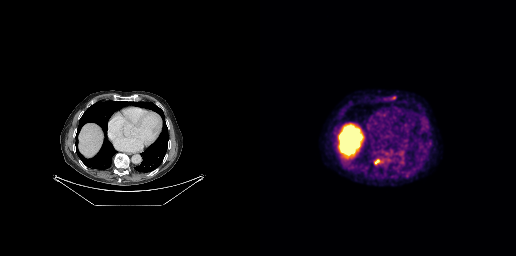
modality: PSMA PET/CT | tracer: 18F-PSMA | view: axial
Coordinates are pixels of the whole 516×256 image, on the PET (right) panel. PSMA-avid tumor lesion bounding boxes (x0, y0)-(x1, y1): (373, 158)-(381, 165) | (391, 96)-(396, 100) | (425, 119)-(428, 124).